Left: CT. Right: PSMA PET, same axial level, 18F tracer. Acquired on Siemens Biograph mCT Flow 20. Slice position z = -897 mm. PET matrix 200×200, 4.1 mm in-plane voxel size.
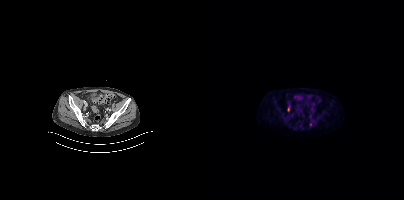
Only PSMA-avid lesion pieces thinner than 2 PET voxels on this slice (not listed).